Two-panel axial: CT | PSMA PET, [68Ga]Ga-PSMA-11 tracer. PET matrix 200×200, 4.1 mm in-plane voxel size.
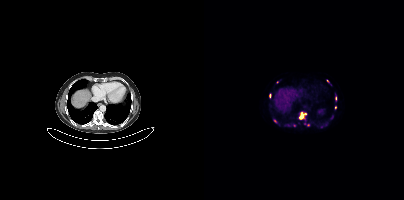
Coordinates are pixels of the whole 404×200 image, on the PET (right) panel. PSMA-avid tumor lesion bounding boxes (partial; 4 more foci not listed):
| # | x0 | y0 | x1 | y1 |
|---|---|---|---|---|
| 1 | 300 | 113 | 306 | 119 |
Small PSMA-avid foci (2 to 4 PET voxels across) near (center x, center y): (294, 125); (328, 81); (335, 107); (274, 120); (308, 124).